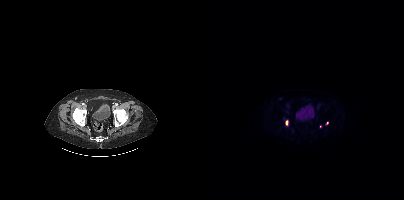
Left: CT. Right: PSMA PET, same axial level, [18F]PSMA-1007 tracer. Acquired on Siemens Biograph mCT Flow 20. PET matrix 200×200, 4.1 mm in-plane voxel size. Coordinates are pixels of the whole 404×200 image, on the PET (right) panel. Small PSMA-avid foci (2 to 4 PET voxels across) near (center x, center y): (286, 122) / (327, 123) / (320, 126).